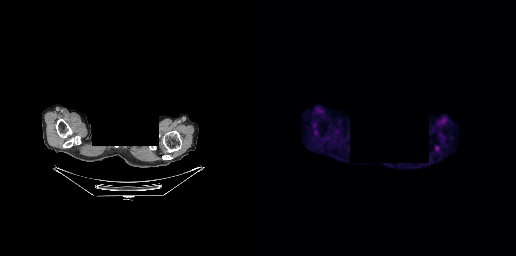
{"modality":"PSMA PET/CT","view":"axial","tracer":"18F","image_size":[516,256],"boxes_on":"pet_panel","coord_format":"x0,y0,x1,y1","redaction":"head region blanked (face removed)","lesion_bboxes":[[434,145,440,152]]}